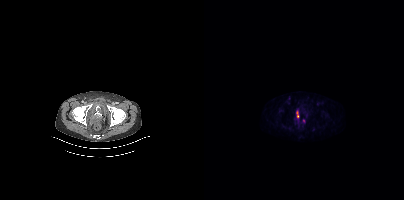
Coordinates are pixels of the whole 404×200 image, on the PET (right) panel. (showing 2 of 3 foci) PSMA-avid tumor lesion bounding box (x1, y1, x2, y2): x1=296 y1=111 x2=299 y2=117. Small PSMA-avid focus (2 to 4 PET voxels across) near (center x, center y): (303, 120).